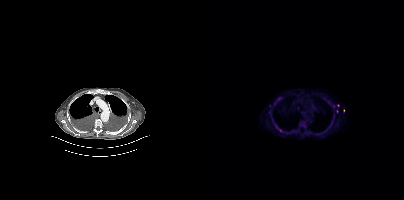
Coordinates are pixels of the whole 404×200 image, on the PET (right) panel. (showing 3 of 8 foci) PSMA-avid tumor lesion bounding box (x0,y0,x1,y1): [275,124,282,132]. Small PSMA-avid foci (2 to 4 PET voxels across) near (center x, center y): (279, 98) (297, 108).